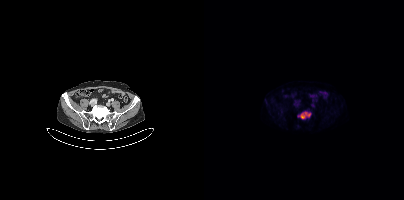
Coordinates are pixels of the whole 404×200 image, on the PET (right) panel. PSMA-avid tumor lesion bounding box (x1, y1, x2, y2): x1=297 y1=111 x2=311 y2=119.